Left: CT. Right: PSMA PET, same axial level, 18F-PSMA tracer. Acquired on Siemens Biograph mCT Flow 20.
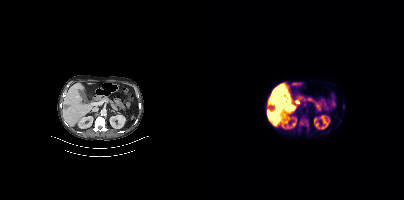
Coordinates are pixels of the whole 404×200 image, on the PET (right) panel. PSMA-avid tumor lesion bounding boxes (partial; 1 more focus not listed):
| # | x0 | y0 | x1 | y1 |
|---|---|---|---|---|
| 1 | 299 | 117 | 308 | 129 |
| 2 | 343 | 103 | 344 | 109 |